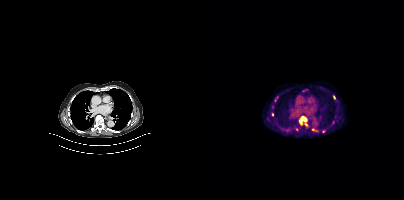
{"modality":"PSMA PET/CT","view":"axial","tracer":"[18F]PSMA-1007","image_size":[404,200],"boxes_on":"pet_panel","coord_format":"x0,y0,x1,y1","partial":true,"lesion_bboxes":[[299,116,307,125]],"small_foci_centers":[[334,97],[272,114],[313,129],[296,129],[323,131]]}